- Paired axial CT (left) and PSMA PET (right), 18F tracer
- slice position z = -112 mm
- PET matrix 200×200, 4.1 mm in-plane voxel size
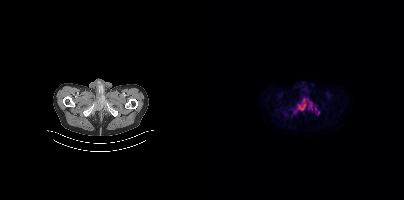
Findings: Coordinates are pixels of the whole 404×200 image, on the PET (right) panel. PSMA-avid tumor lesion bounding box (x0, y0)-(x1, y1): (294, 98)-(312, 112). Small PSMA-avid foci (2 to 4 PET voxels across) near (center x, center y): (305, 89) | (315, 108) | (318, 112).